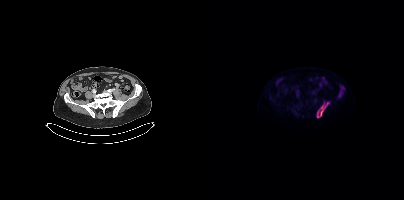
Technique: Left: CT. Right: PSMA PET, same axial level, 18F-PSMA tracer. slice 113 of 403. PET matrix 200×200, 4.1 mm in-plane voxel size.
Findings: Coordinates are pixels of the whole 404×200 image, on the PET (right) panel. PSMA-avid tumor lesion bounding boxes (x1, y1, x2, y2): x1=316 y1=102 x2=329 y2=118; x1=338 y1=88 x2=341 y2=96.